modality: PSMA PET/CT | tracer: 18F-PSMA | view: axial | PET matrix: 200×200
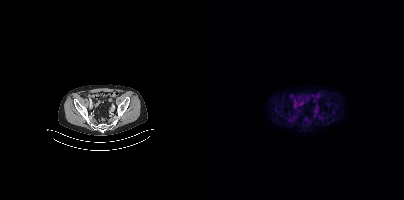
This slice has no annotated PSMA-avid lesion.